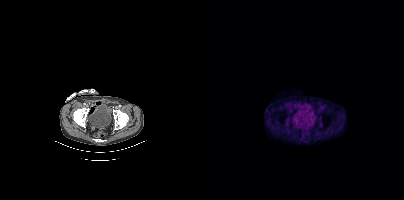
{"modality":"PSMA PET/CT","view":"axial","tracer":"[18F]PSMA-1007","image_size":[404,200],"boxes_on":"pet_panel","coord_format":"x0,y0,x1,y1","psma_avid_lesions":false}